- Paired axial CT (left) and PSMA PET (right), 18F tracer
- slice position z = -352 mm
- PET matrix 200×200, 4.1 mm in-plane voxel size
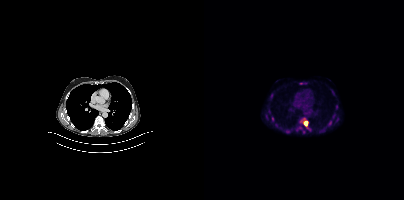
Findings: Coordinates are pixels of the whole 404×200 image, on the PET (right) panel. PSMA-avid tumor lesion bounding boxes (x0, y0)-(x1, y1): (303, 118)-(308, 126) / (299, 82)-(306, 84) / (333, 114)-(335, 118). Small PSMA-avid foci (2 to 4 PET voxels across) near (center x, center y): (337, 119) / (271, 95) / (336, 107) / (272, 120).